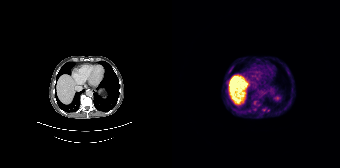
{"modality":"PSMA PET/CT","view":"axial","tracer":"[68Ga]Ga-PSMA-11","image_size":[340,168],"boxes_on":"pet_panel","coord_format":"x0,y0,x1,y1","partial":true,"lesion_bboxes":[],"small_foci_centers":[[255,102],[287,71],[264,109],[268,110]]}